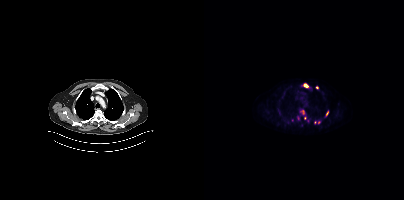
{"modality":"PSMA PET/CT","view":"axial","tracer":"18F-PSMA","image_size":[404,200],"boxes_on":"pet_panel","coord_format":"x0,y0,x1,y1","partial":true,"lesion_bboxes":[[302,83,309,88],[325,111,328,116],[302,110,304,114]],"small_foci_centers":[[298,117],[317,87],[304,117],[318,122]]}